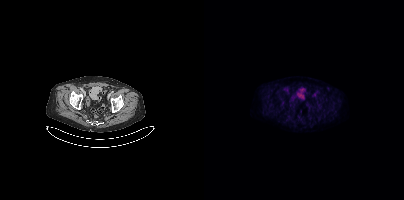
Negative for PSMA-avid disease on this slice.